Technique: Two-panel axial: CT | PSMA PET, 18F-PSMA tracer. PET matrix 200×200, 4.1 mm in-plane voxel size.
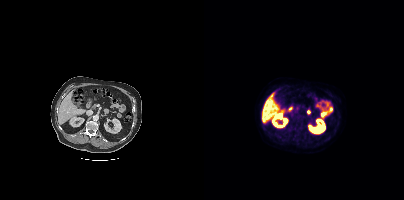
Findings: This slice has no annotated PSMA-avid lesion.